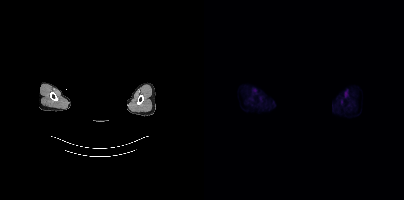
A rectangular block over the head has been blanked out for de-identification.
No tumor lesions annotated on this slice.